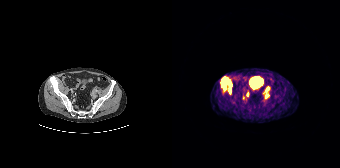
Coordinates are pixels of the whole 340×168 image, on the PET (right) panel. PSMA-avid tumor lesion bounding boxes:
| # | x0 | y0 | x1 | y1 |
|---|---|---|---|---|
| 1 | 221 | 77 | 232 | 93 |
| 2 | 265 | 86 | 269 | 92 |
| 3 | 265 | 94 | 268 | 98 |
Small PSMA-avid focus (2 to 4 PET voxels across) near (center x, center y): (247, 94).
Left: CT. Right: PSMA PET, same axial level, 68Ga-PSMA tracer. PET matrix 168×168, 4.1 mm in-plane voxel size.